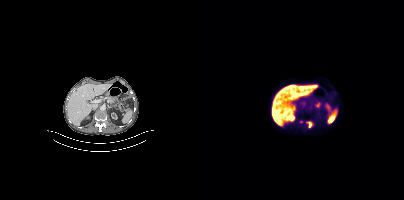
{"image_size":[404,200],"boxes_on":"pet_panel","coord_format":"x0,y0,x1,y1","partial":true,"lesion_bboxes":[[308,121,312,127]],"modality":"PSMA PET/CT","view":"axial","tracer":"[18F]PSMA-1007"}